Technique: Two-panel axial: CT | PSMA PET, 18F tracer. acquired on Siemens Biograph mCT Flow 20. slice 40 of 393. PET matrix 200×200, 4.1 mm in-plane voxel size.
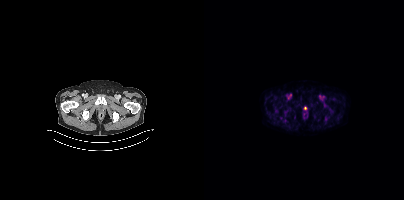
Findings: Coordinates are pixels of the whole 404×200 image, on the PET (right) panel. (showing 2 of 3 foci) Small PSMA-avid foci (2 to 4 PET voxels across) near (center x, center y): (325, 119) / (276, 111).